modality: PSMA PET/CT | tracer: [18F]PSMA-1007 | view: axial | PET matrix: 200×200
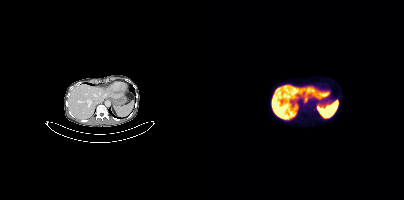
No tumor lesions annotated on this slice.